Technique: Left: CT. Right: PSMA PET, same axial level, 68Ga tracer. acquired on Siemens Biograph 64-4R TruePoint.
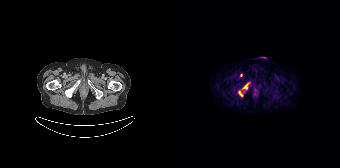
Findings: Coordinates are pixels of the whole 340×168 image, on the PET (right) panel. PSMA-avid tumor lesion bounding boxes (x1, y1, x2, y2): x1=242 y1=82 x2=249 y2=89; x1=238 y1=91 x2=242 y2=96. Small PSMA-avid focus (2 to 4 PET voxels across) near (center x, center y): (241, 75).